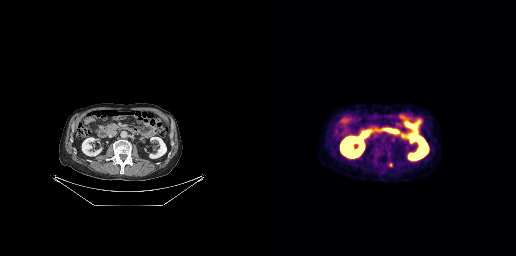
Coordinates are pixels of the whole 516×256 image, on the PET (right) panel. PSMA-avid tumor lesion bounding boxes (x0,y0,x1,y1): [388,162,393,167] [391,138,395,142] [376,149,379,154].
modality: PSMA PET/CT | tracer: [18F]PSMA-1007 | view: axial